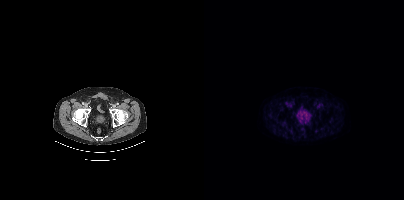
Negative for PSMA-avid disease on this slice.